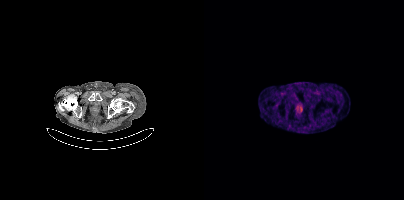
{"modality":"PSMA PET/CT","view":"axial","tracer":"[68Ga]Ga-PSMA-11","image_size":[404,200],"boxes_on":"pet_panel","coord_format":"x0,y0,x1,y1","lesion_bboxes":[[296,106,302,111]],"small_foci_centers":[[296,97]]}